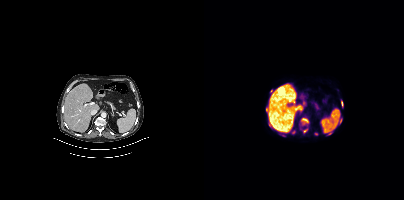
Only PSMA-avid lesion pieces thinner than 2 PET voxels on this slice (not listed).